redaction: region blacked out before release | modality: PSMA PET/CT | tracer: 18F-PSMA | view: axial | PET matrix: 200×200
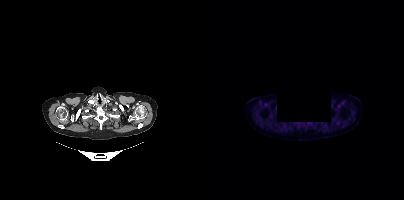
This slice has no annotated PSMA-avid lesion.